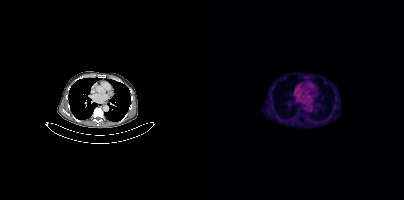
Coordinates are pixels of the whole 404×200 image, on the PET (right) panel. Small PSMA-avid focus (2 to 4 PET voxels across) near (center x, center y): (270, 97).